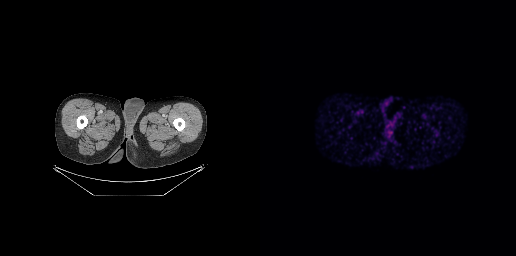
This slice has no annotated PSMA-avid lesion.
modality: PSMA PET/CT | tracer: [68Ga]Ga-PSMA-11 | view: axial | PET matrix: 256×256